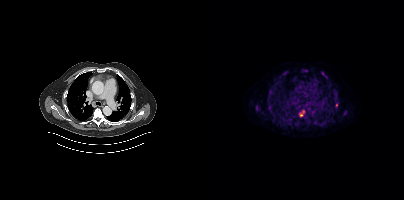
Coordinates are pixels of the whole 404×200 image, on the PET (right) panel. PSMA-avid tumor lesion bounding boxes (x1, y1, x2, y2): x1=299 y1=110 x2=306 y2=118 | x1=327 y1=117 x2=333 y2=121 | x1=302 y1=69 x2=307 y2=72 | x1=322 y1=72 x2=327 y2=78 | x1=281 y1=72 x2=285 y2=76 | x1=268 y1=95 x2=271 y2=99 | x1=335 y1=103 x2=338 y2=107. Small PSMA-avid foci (2 to 4 PET voxels across) near (center x, center y): (271, 112) | (335, 99) | (256, 107).
modality: PSMA PET/CT | tracer: 18F-PSMA | view: axial | PET matrix: 200×200